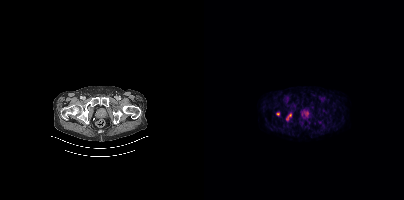
{"modality":"PSMA PET/CT","view":"axial","tracer":"18F-PSMA","image_size":[404,200],"boxes_on":"pet_panel","coord_format":"x0,y0,x1,y1","partial":true,"lesion_bboxes":[[286,113,291,120]],"small_foci_centers":[[278,114]]}